Paired axial CT (left) and PSMA PET (right), 18F tracer. Acquired on Siemens Biograph mCT Flow 20. Slice 77 of 387. PET matrix 200×200, 4.1 mm in-plane voxel size.
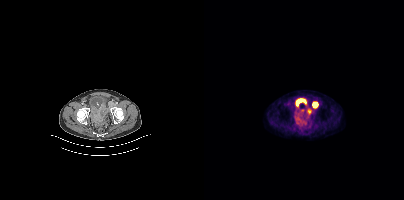
Coordinates are pixels of the whole 404×200 image, on the PET (right) panel. PSMA-avid tumor lesion bounding boxes:
| # | x0 | y0 | x1 | y1 |
|---|---|---|---|---|
| 1 | 313 | 102 | 317 | 107 |